Paired axial CT (left) and PSMA PET (right), [18F]PSMA-1007 tracer. Acquired on Siemens Biograph 64-4R TruePoint. PET matrix 168×168, 4.1 mm in-plane voxel size.
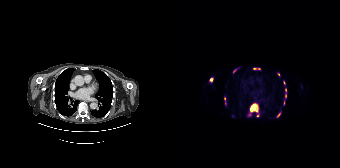
Coordinates are pixels of the whole 340×168 image, on the PET (right) panel. PSMA-avid tumor lesion bounding boxes (partial; 2 more foci not listed):
| # | x0 | y0 | x1 | y1 |
|---|---|---|---|---|
| 1 | 250 | 106 | 258 | 112 |
| 2 | 253 | 68 | 260 | 69 |
| 3 | 209 | 78 | 213 | 81 |
| 4 | 277 | 113 | 280 | 117 |
Small PSMA-avid foci (2 to 4 PET voxels across) near (center x, center y): (234, 70); (285, 95); (284, 82); (285, 89); (224, 98); (257, 115); (278, 74); (249, 114).